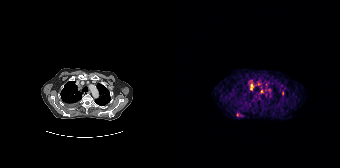
{"image_size":[340,168],"boxes_on":"pet_panel","coord_format":"x0,y0,x1,y1","partial":true,"lesion_bboxes":[[250,83,254,90],[236,112,241,116]],"small_foci_centers":[[261,91],[282,93],[259,84]],"modality":"PSMA PET/CT","view":"axial","tracer":"68Ga-PSMA"}